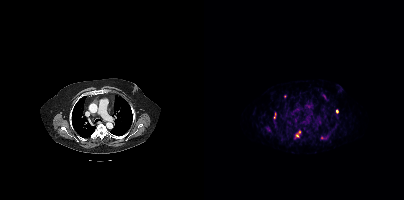
Coordinates are pixels of the whole 404×200 image, on the PET (right) panel. (showing 5 of 7 foci) PSMA-avid tumor lesion bounding boxes (x0, y0)-(x1, y1): (294, 130)-(301, 139) / (336, 109)-(338, 113). Small PSMA-avid foci (2 to 4 PET voxels across) near (center x, center y): (285, 96) / (324, 96) / (321, 137).
modality: PSMA PET/CT | tracer: [68Ga]Ga-PSMA-11 | view: axial